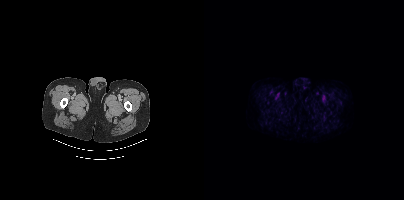
No tumor lesions annotated on this slice. Paired axial CT (left) and PSMA PET (right), [18F]PSMA-1007 tracer. Acquired on Siemens Biograph mCT Flow 20. Slice position z = -1571 mm.